Paired axial CT (left) and PSMA PET (right), 68Ga-PSMA tracer. Slice 129 of 195. PET matrix 168×168, 4.1 mm in-plane voxel size.
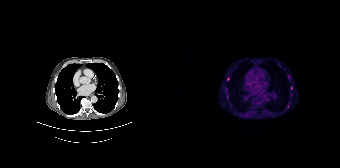
Coordinates are pixels of the whole 340×168 image, on the PET (right) panel. (showing 4 of 7 foci) Small PSMA-avid foci (2 to 4 PET voxels across) near (center x, center y): (291, 87); (287, 106); (254, 111); (288, 76).